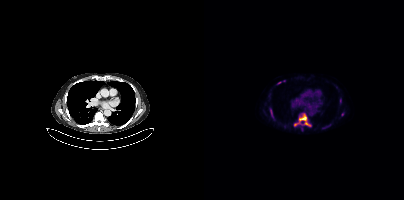
Coordinates are pixels of the whole 404×200 image, on the PET (right) panel. PSMA-avid tumor lesion bounding boxes (partial; 1 more focus not listed):
| # | x0 | y0 | x1 | y1 |
|---|---|---|---|---|
| 1 | 294 | 113 | 310 | 126 |
| 2 | 270 | 109 | 273 | 118 |
| 3 | 322 | 124 | 330 | 128 |
Small PSMA-avid foci (2 to 4 PET voxels across) near (center x, center y): (342, 114); (279, 82); (340, 101).
Two-panel axial: CT | PSMA PET, 18F tracer. Acquired on Siemens Biograph mCT Flow 20.